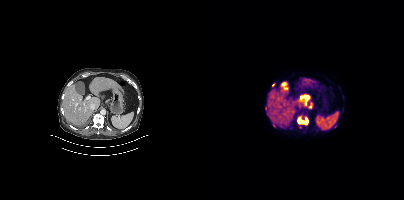
{"modality":"PSMA PET/CT","view":"axial","tracer":"18F-PSMA","image_size":[404,200],"boxes_on":"pet_panel","coord_format":"x0,y0,x1,y1","lesion_bboxes":[[297,116,308,124]],"small_foci_centers":[[273,84]]}